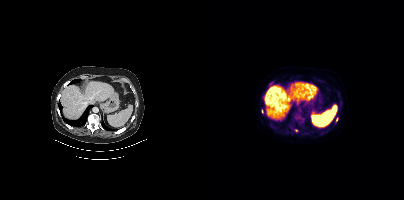
modality: PSMA PET/CT | tracer: [18F]PSMA-1007 | view: axial
Coordinates are pixels of the whole 404×200 image, on the PET (right) panel. Small PSMA-avid foci (2 to 4 PET voxels across) near (center x, center y): (336, 119) / (296, 130) / (262, 111).